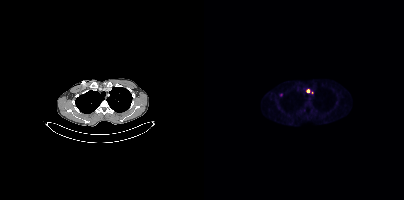
{"modality":"PSMA PET/CT","view":"axial","tracer":"18F-PSMA","image_size":[404,200],"boxes_on":"pet_panel","coord_format":"x0,y0,x1,y1","partial":true,"lesion_bboxes":[],"small_foci_centers":[[308,91],[312,92]]}